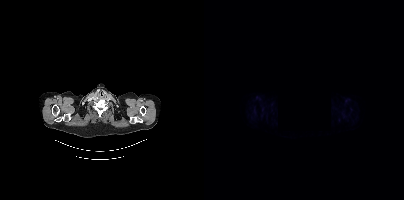
{"modality":"PSMA PET/CT","view":"axial","tracer":"[18F]PSMA-1007","image_size":[404,200],"boxes_on":"pet_panel","coord_format":"x0,y0,x1,y1","redaction":"black rectangle is a privacy mask","psma_avid_lesions":false}